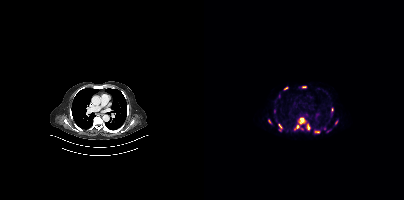
{"modality":"PSMA PET/CT","view":"axial","tracer":"68Ga-PSMA","image_size":[404,200],"boxes_on":"pet_panel","coord_format":"x0,y0,x1,y1","partial":true,"lesion_bboxes":[[294,117,304,129],[278,124,282,130],[307,124,310,129],[315,130,319,133],[302,86,306,88]],"small_foci_centers":[[286,88],[269,121],[332,110],[328,131],[335,122]]}